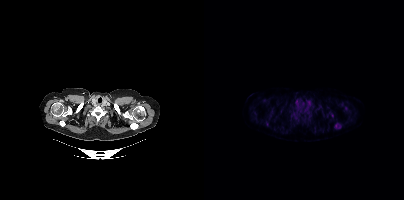
{"modality":"PSMA PET/CT","view":"axial","tracer":"[18F]PSMA-1007","image_size":[404,200],"boxes_on":"pet_panel","coord_format":"x0,y0,x1,y1","partial":true,"lesion_bboxes":[[334,123,341,129],[308,113,311,117]],"small_foci_centers":[[293,114],[267,124],[346,108]]}